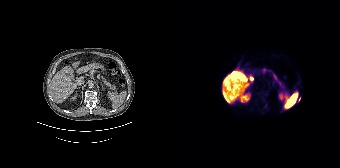
{"modality":"PSMA PET/CT","view":"axial","tracer":"[18F]PSMA-1007","image_size":[340,168],"boxes_on":"pet_panel","coord_format":"x0,y0,x1,y1","lesion_bboxes":[],"small_foci_centers":[[299,99]]}